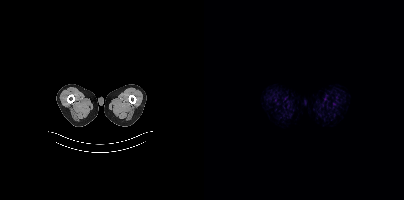
Two-panel axial: CT | PSMA PET, 18F-PSMA tracer. Acquired on Siemens Biograph mCT Flow 20. PET matrix 200×200, 4.1 mm in-plane voxel size. No PSMA-avid tumor lesions on this slice.